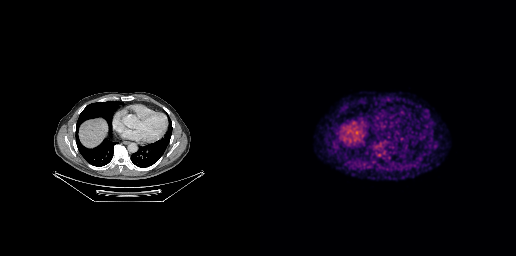
This slice has no annotated PSMA-avid lesion.